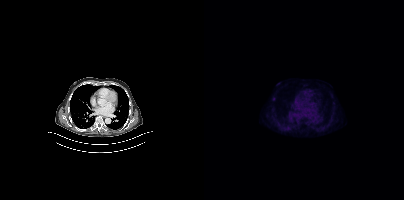
Technique: Left: CT. Right: PSMA PET, same axial level, [18F]PSMA-1007 tracer. acquired on Siemens Biograph mCT Flow 20. slice 276 of 411. PET matrix 200×200, 4.1 mm in-plane voxel size.
Findings: Coordinates are pixels of the whole 404×200 image, on the PET (right) panel. Small PSMA-avid focus (2 to 4 PET voxels across) near (center x, center y): (273, 98).